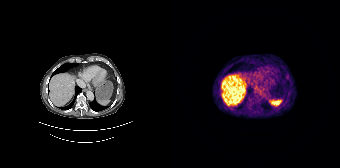
Findings: No PSMA-avid tumor lesions on this slice.
Technique: Two-panel axial: CT | PSMA PET, 68Ga-PSMA tracer. slice 102 of 165. PET matrix 168×168, 4.1 mm in-plane voxel size.